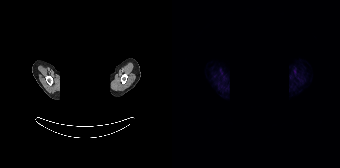
{"modality":"PSMA PET/CT","view":"axial","tracer":"68Ga","image_size":[340,168],"boxes_on":"pet_panel","coord_format":"x0,y0,x1,y1","psma_avid_lesions":false,"de-identification":"head region blacked out before release"}